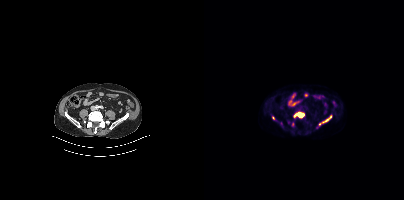
Two-panel axial: CT | PSMA PET, 18F tracer. Coordinates are pixels of the whole 404×200 image, on the PET (right) panel. (showing 3 of 5 foci) PSMA-avid tumor lesion bounding boxes (x0, y0)-(x1, y1): (294, 112)-(304, 117) | (325, 115)-(332, 121) | (272, 116)-(275, 120).